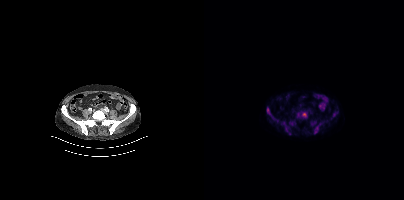
Left: CT. Right: PSMA PET, same axial level, [18F]PSMA-1007 tracer. Slice 138 of 427. Coordinates are pixels of the whole 404×200 image, on the PET (right) panel. (showing 7 of 8 foci) PSMA-avid tumor lesion bounding boxes (x0,y0,x1,y1): [297,112,307,118], [266,107,278,122], [281,121,290,134], [314,123,322,133], [289,121,293,125], [333,112,337,116], [311,121,316,124].